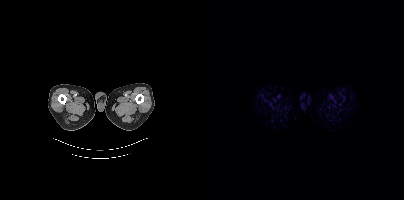
Findings: No PSMA-avid tumor lesions on this slice.
Technique: Left: CT. Right: PSMA PET, same axial level, 18F-PSMA tracer. slice 10 of 454.